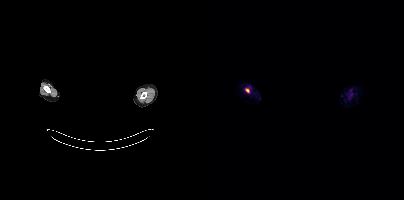
Findings: Coordinates are pixels of the whole 404×200 image, on the PET (right) panel. PSMA-avid tumor lesion bounding box (x0, y0)-(x1, y1): (246, 88)-(249, 92).
- the face region was removed for patient privacy by blanking a rectangle over the head
- Left: CT. Right: PSMA PET, same axial level, 18F-PSMA tracer
- slice position z = -292 mm